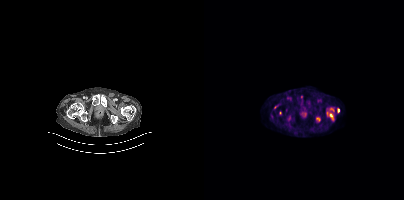
Only PSMA-avid lesion pieces thinner than 2 PET voxels on this slice (not listed). Left: CT. Right: PSMA PET, same axial level, 18F tracer. Slice position z = -1534 mm. PET matrix 200×200, 4.1 mm in-plane voxel size.